modality: PSMA PET/CT | tracer: 18F-PSMA | view: axial | PET matrix: 200×200
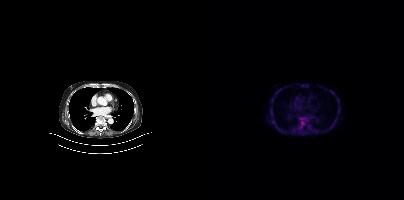
Coordinates are pixels of the whole 404×200 image, on the PET (right) panel. PSMA-avid tumor lesion bounding box (x1, y1, x2, y2): x1=300 y1=121 x2=303 y2=126.